modality: PSMA PET/CT | tracer: 18F | view: axial
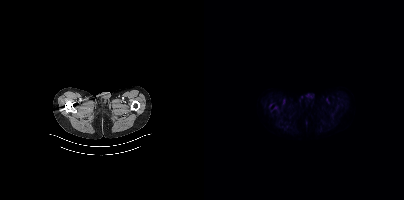
Negative for PSMA-avid disease on this slice.